Left: CT. Right: PSMA PET, same axial level, 18F-PSMA tracer. Slice position z = -1210 mm.
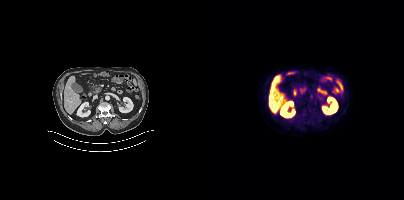
Negative for PSMA-avid disease on this slice.